modality: PSMA PET/CT | tracer: 18F | view: axial | PET matrix: 200×200
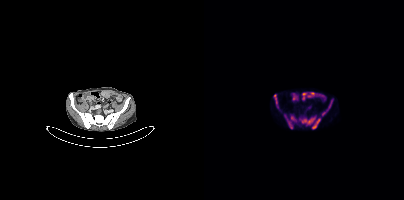
Coordinates are pixels of the whole 404×200 image, on the PET (right) panel. PSMA-avid tumor lesion bounding boxes (x1, y1, x2, y2): x1=285 y1=116 x2=296 y2=128 | x1=300 y1=117 x2=315 y2=124 | x1=312 y1=118 x2=320 y2=128 | x1=323 y1=99 x2=332 y2=114 | x1=274 y1=94 x2=277 y2=104.